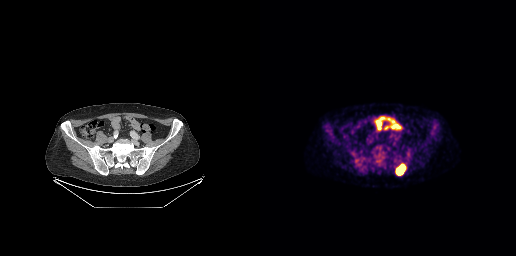
Findings: Coordinates are pixels of the whole 516×256 image, on the PET (right) panel. PSMA-avid tumor lesion bounding box (x0, y0)-(x1, y1): (396, 164)-(405, 175).
- Left: CT. Right: PSMA PET, same axial level, [18F]PSMA-1007 tracer
- slice 178 of 371